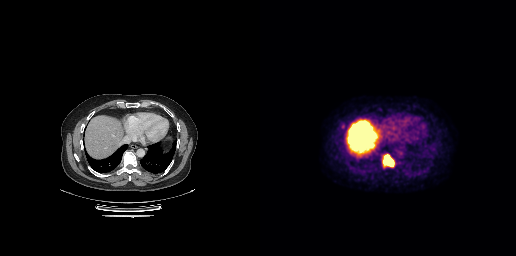
Technique: Left: CT. Right: PSMA PET, same axial level, 18F tracer.
Findings: Coordinates are pixels of the whole 516×256 image, on the PET (right) panel. PSMA-avid tumor lesion bounding box (x0, y0)-(x1, y1): (382, 154)-(394, 167).